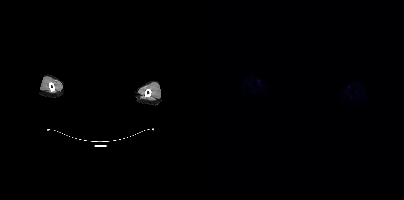
Findings: Negative for PSMA-avid disease on this slice.
- de-identified by setting a box covering the face to black before release
- Paired axial CT (left) and PSMA PET (right), 18F tracer
- PET matrix 200×200, 4.1 mm in-plane voxel size